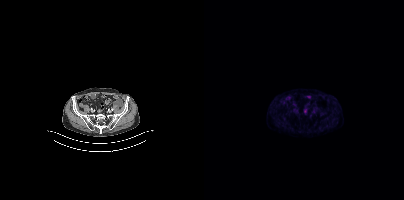
{"modality":"PSMA PET/CT","view":"axial","tracer":"[18F]PSMA-1007","image_size":[404,200],"boxes_on":"pet_panel","coord_format":"x0,y0,x1,y1","psma_avid_lesions":false}